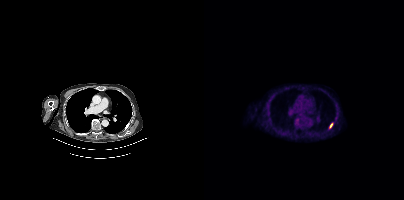
Coordinates are pixels of the whole 404×200 image, on the PET (right) panel. PSMA-avid tumor lesion bounding boxes:
| # | x0 | y0 | x1 | y1 |
|---|---|---|---|---|
| 1 | 329 | 123 | 333 | 128 |
Paired axial CT (left) and PSMA PET (right), 18F tracer. Slice position z = 174 mm.